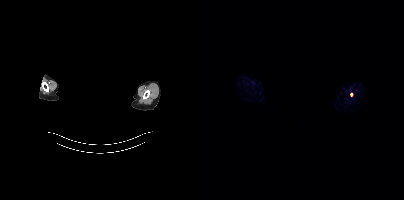
{"modality":"PSMA PET/CT","view":"axial","tracer":"68Ga","image_size":[404,200],"boxes_on":"pet_panel","coord_format":"x0,y0,x1,y1","lesion_bboxes":[],"small_foci_centers":[[351,94]],"redaction":"privacy mask over head"}